modality: PSMA PET/CT | tracer: [18F]PSMA-1007 | view: axial | PET matrix: 200×200
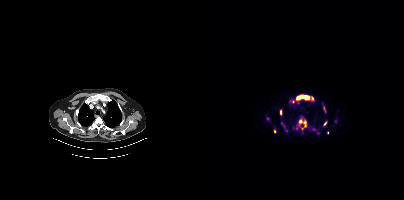
Coordinates are pixels of the whole 404×200 image, on the PET (right) panel. (showing 7 of 9 foci) PSMA-avid tumor lesion bounding boxes (x0,y0,x1,y1): [296,95,309,99]; [299,119,306,127]; [280,110,282,115]; [324,121,326,125]. Small PSMA-avid foci (2 to 4 PET voxels across) near (center x, center y): (274, 131); (312, 98); (327, 132).